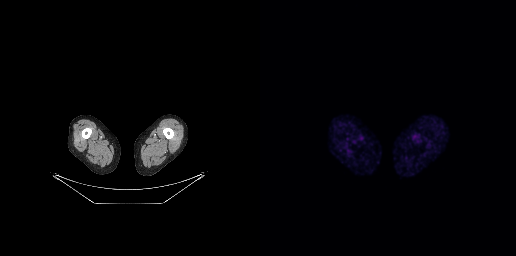
- Paired axial CT (left) and PSMA PET (right), 68Ga-PSMA tracer
- slice 17 of 263
- PET matrix 256×256, 2.7 mm in-plane voxel size
Findings: Negative for PSMA-avid disease on this slice.